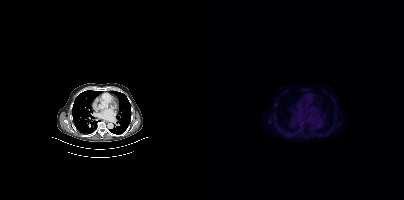
Coordinates are pixels of the whole 404×200 image, on the PET (right) panel. Small PSMA-avid focus (2 to 4 PET voxels across) near (center x, center y): (275, 104).